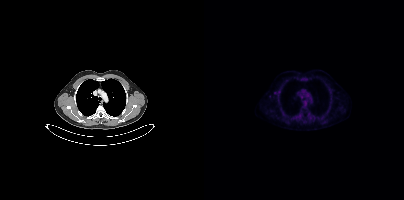
Technique: Paired axial CT (left) and PSMA PET (right), 18F tracer. PET matrix 200×200, 4.1 mm in-plane voxel size.
Findings: Coordinates are pixels of the whole 404×200 image, on the PET (right) panel. Small PSMA-avid focus (2 to 4 PET voxels across) near (center x, center y): (275, 93).